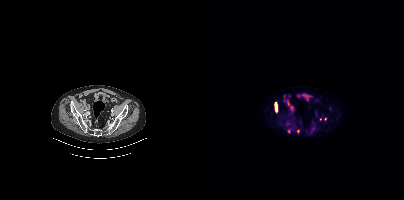
- Left: CT. Right: PSMA PET, same axial level, 18F tracer
- acquired on Siemens Biograph mCT Flow 20
Findings: Coordinates are pixels of the whole 404×200 image, on the PET (right) panel. (showing 2 of 4 foci) PSMA-avid tumor lesion bounding box (x1, y1, x2, y2): x1=274 y1=102 x2=277 y2=111. Small PSMA-avid focus (2 to 4 PET voxels across) near (center x, center y): (288, 130).